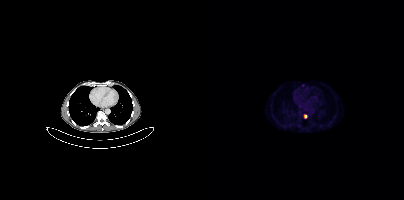
Findings: Coordinates are pixels of the whole 404×200 image, on the PET (right) panel. PSMA-avid tumor lesion bounding box (x0,y0,x1,y1): [304,114,306,118].
Technique: Left: CT. Right: PSMA PET, same axial level, 68Ga tracer. slice 248 of 409. PET matrix 200×200, 4.1 mm in-plane voxel size.